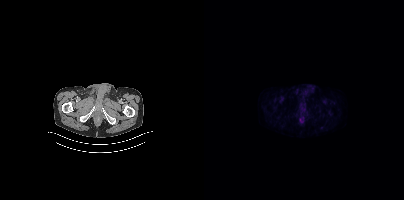
Negative for PSMA-avid disease on this slice.
modality: PSMA PET/CT | tracer: 18F-PSMA | view: axial | PET matrix: 200×200